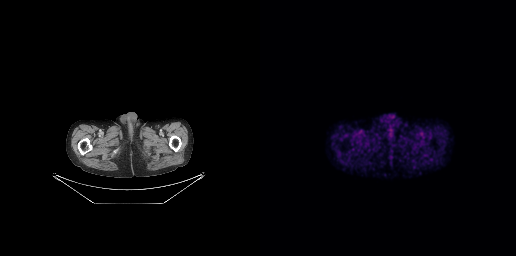
Technique: Two-panel axial: CT | PSMA PET, 18F-PSMA tracer. slice position z = -904 mm. PET matrix 256×256, 2.7 mm in-plane voxel size.
Findings: This slice has no annotated PSMA-avid lesion.